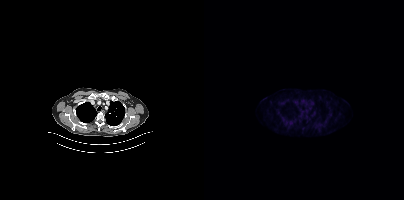
Findings: Negative for PSMA-avid disease on this slice.
- Two-panel axial: CT | PSMA PET, 18F-PSMA tracer